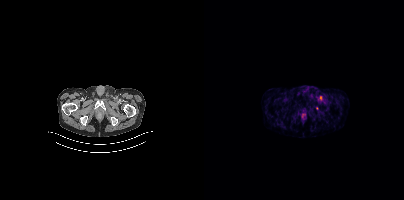
Coordinates are pixels of the whole 404×200 image, on the PET (right) panel. Small PSMA-avid focus (2 to 4 PET voxels across) near (center x, center y): (320, 97). Two-panel axial: CT | PSMA PET, [68Ga]Ga-PSMA-11 tracer. Acquired on Siemens Biograph mCT Flow 20.